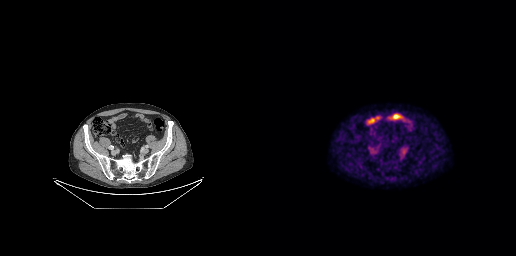
Technique: Two-panel axial: CT | PSMA PET, 18F tracer. acquired on GE Discovery 690. slice 80 of 263.
Findings: Negative for PSMA-avid disease on this slice.